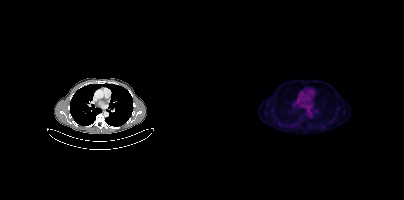
No tumor lesions annotated on this slice. Left: CT. Right: PSMA PET, same axial level, [18F]PSMA-1007 tracer. Acquired on Siemens Biograph mCT Flow 20. PET matrix 200×200, 4.1 mm in-plane voxel size.